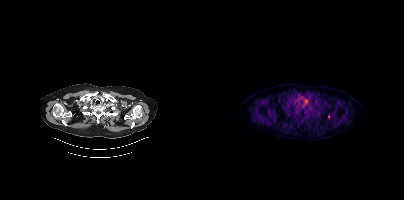
Findings: Coordinates are pixels of the whole 404×200 image, on the PET (right) panel. Small PSMA-avid focus (2 to 4 PET voxels across) near (center x, center y): (328, 116).
Technique: Two-panel axial: CT | PSMA PET, [18F]PSMA-1007 tracer.